- Left: CT. Right: PSMA PET, same axial level, 18F-PSMA tracer
- PET matrix 256×256, 2.7 mm in-plane voxel size
- an anonymization step blacked out a rectangle over the head in this scan
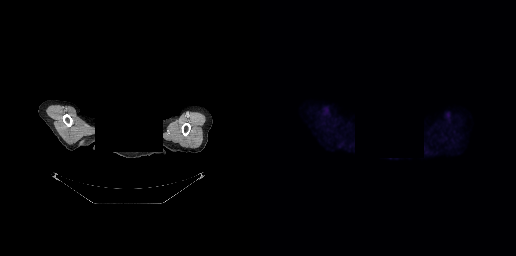
Findings: Negative for PSMA-avid disease on this slice.